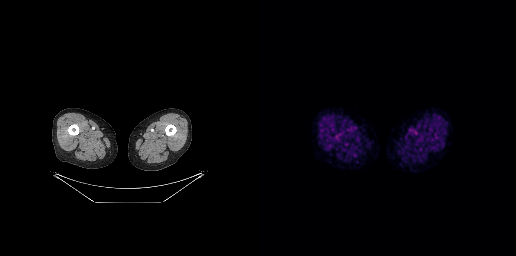
{"image_size":[516,256],"boxes_on":"pet_panel","coord_format":"x0,y0,x1,y1","psma_avid_lesions":false,"modality":"PSMA PET/CT","view":"axial","tracer":"18F-PSMA"}